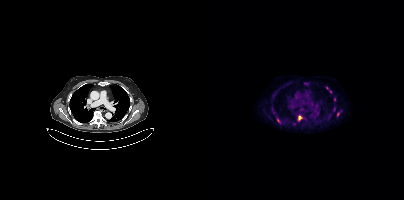
Two-panel axial: CT | PSMA PET, [18F]PSMA-1007 tracer. PET matrix 200×200, 4.1 mm in-plane voxel size.
Coordinates are pixels of the whole 404×200 image, on the PET (right) panel. PSMA-avid tumor lesion bounding boxes:
| # | x0 | y0 | x1 | y1 |
|---|---|---|---|---|
| 1 | 277 | 118 | 280 | 122 |
Small PSMA-avid foci (2 to 4 PET voxels across) near (center x, center y): (299, 117); (337, 114); (326, 87); (334, 99); (330, 91).